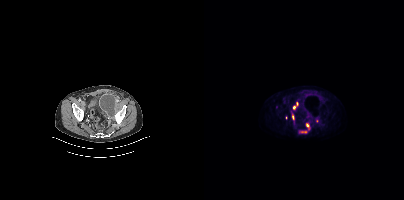
{"modality":"PSMA PET/CT","view":"axial","tracer":"[18F]PSMA-1007","image_size":[404,200],"boxes_on":"pet_panel","coord_format":"x0,y0,x1,y1","partial":true,"lesion_bboxes":[[292,115,293,119]],"small_foci_centers":[[307,124],[294,107],[297,103]]}